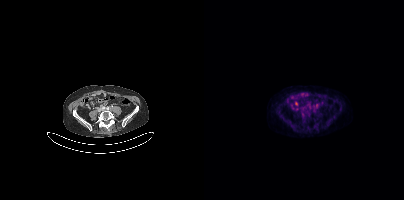
Paired axial CT (left) and PSMA PET (right), 18F-PSMA tracer. PET matrix 200×200, 4.1 mm in-plane voxel size. This slice has no annotated PSMA-avid lesion.